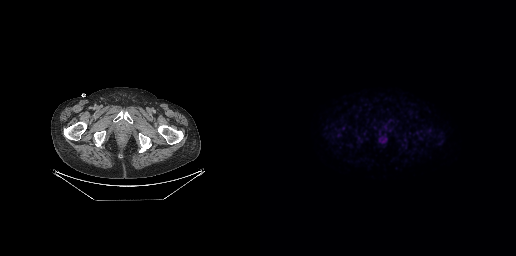
Negative for PSMA-avid disease on this slice.